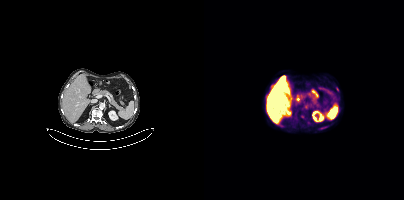
Two-panel axial: CT | PSMA PET, 18F-PSMA tracer. Slice 183 of 373. PET matrix 200×200, 4.1 mm in-plane voxel size. Coordinates are pixels of the whole 404×200 image, on the PET (right) panel. Small PSMA-avid focus (2 to 4 PET voxels across) near (center x, center y): (302, 116).